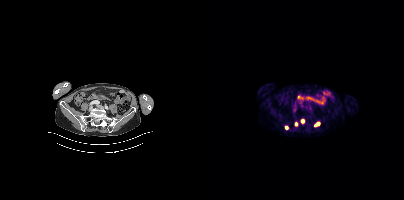
Left: CT. Right: PSMA PET, same axial level, [18F]PSMA-1007 tracer. PET matrix 200×200, 4.1 mm in-plane voxel size. Coordinates are pixels of the whole 404×200 image, on the PET (right) panel. PSMA-avid tumor lesion bounding boxes (x0,y0,x1,y1): [300,118,304,123] [294,121,298,126] [314,122,319,126] [285,125,288,129].